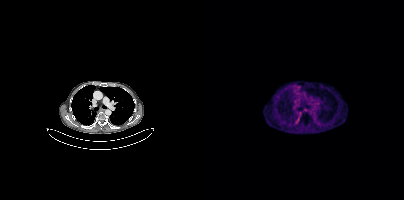
modality: PSMA PET/CT | tracer: 68Ga | view: axial | PET matrix: 200×200
No PSMA-avid tumor lesions on this slice.